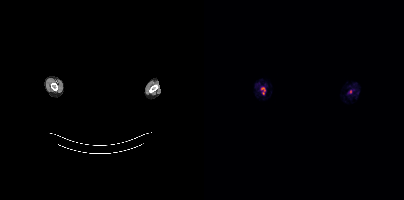
No PSMA-avid tumor lesions on this slice. Two-panel axial: CT | PSMA PET, 18F-PSMA tracer. Acquired on Siemens Biograph mCT Flow 20. Slice 363 of 367. The face region was removed for patient privacy by blanking a rectangle over the head.